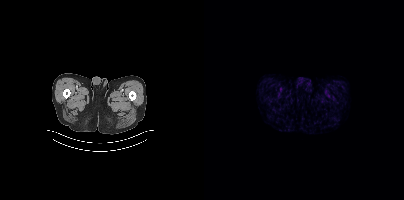
This slice has no annotated PSMA-avid lesion.
modality: PSMA PET/CT | tracer: 68Ga-PSMA | view: axial | PET matrix: 200×200